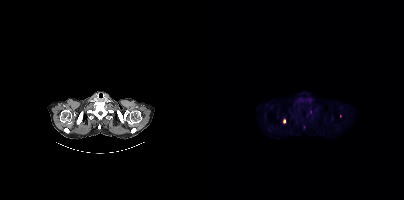
Findings: Coordinates are pixels of the whole 404×200 image, on the PET (right) panel. (showing 3 of 4 foci) Small PSMA-avid foci (2 to 4 PET voxels across) near (center x, center y): (284, 121) / (340, 116) / (303, 127).
Technique: Two-panel axial: CT | PSMA PET, 18F-PSMA tracer. acquired on Siemens Biograph mCT Flow 20.